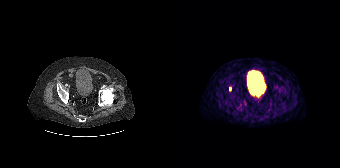
Only PSMA-avid lesion pieces thinner than 2 PET voxels on this slice (not listed).